Paired axial CT (left) and PSMA PET (right), 18F-PSMA tracer. Slice 277 of 403.
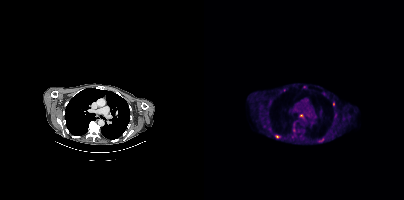
Coordinates are pixels of the whole 404×200 image, on the PET (right) panel. PSMA-avid tumor lesion bounding boxes (partial; 1 more focus not listed):
| # | x0 | y0 | x1 | y1 |
|---|---|---|---|---|
| 1 | 320 | 138 | 324 | 142 |
| 2 | 275 | 135 | 279 | 138 |
Small PSMA-avid foci (2 to 4 PET voxels across) near (center x, center y): (333, 104); (304, 86); (284, 90).